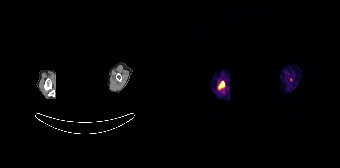
Findings: Coordinates are pixels of the whole 340×168 image, on the PET (right) panel. (showing 1 of 2 foci) PSMA-avid tumor lesion bounding box (x0,y0,x1,y1): [218,81,224,89].
- a rectangular block over the head has been blanked out for de-identification
- Paired axial CT (left) and PSMA PET (right), 68Ga tracer
- slice position z = -670 mm
- PET matrix 168×168, 4.1 mm in-plane voxel size